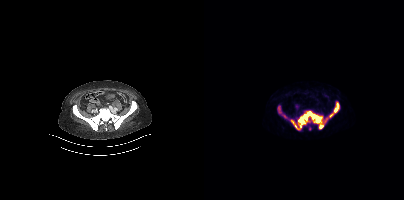
Paired axial CT (left) and PSMA PET (right), [68Ga]Ga-PSMA-11 tracer. PET matrix 200×200, 4.1 mm in-plane voxel size.
Coordinates are pixels of the whole 404×200 image, on the PET (right) panel. PSMA-avid tumor lesion bounding boxes:
| # | x0 | y0 | x1 | y1 |
|---|---|---|---|---|
| 1 | 290 | 111 | 331 | 129 |
| 2 | 332 | 101 | 339 | 114 |
| 3 | 277 | 105 | 282 | 114 |
| 4 | 283 | 114 | 288 | 119 |